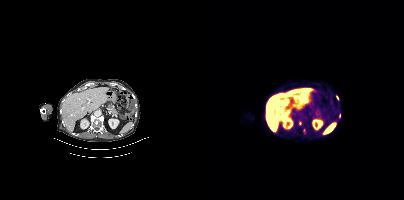
Paired axial CT (left) and PSMA PET (right), [18F]PSMA-1007 tracer. PET matrix 200×200, 4.1 mm in-plane voxel size. Coordinates are pixels of the whole 404×200 image, on the PET (right) panel. PSMA-avid tumor lesion bounding boxes (x0,y0,x1,y1): [336,95,338,100]; [339,113,340,118]. Small PSMA-avid foci (2 to 4 PET voxels across) near (center x, center y): (300, 123); (304, 130).